modality: PSMA PET/CT | tracer: 18F-PSMA | view: axial | PET matrix: 200×200
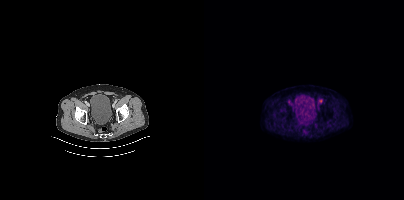
Coordinates are pixels of the whole 404×200 image, on the PET (right) panel. Small PSMA-avid focus (2 to 4 PET voxels across) near (center x, center y): (320, 101).